modality: PSMA PET/CT | tracer: 68Ga | view: axial
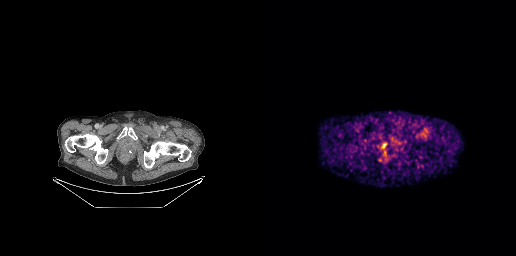
No PSMA-avid tumor lesions on this slice.